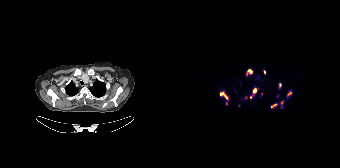
Coordinates are pixels of the whole 340×168 image, on the PET (right) panel. (showing 10 of 13 foci) PSMA-avid tumor lesion bounding boxes (x1, y1, x2, y2): x1=219 y1=90 x2=228 y2=100; x1=250 y1=87 x2=258 y2=98; x1=246 y1=69 x2=252 y2=75; x1=271 y1=103 x2=277 y2=108; x1=287 y1=91 x2=291 y2=96; x1=281 y1=101 x2=283 y2=108; x1=279 y1=82 x2=281 y2=87; x1=263 y1=70 x2=265 y2=74. Small PSMA-avid foci (2 to 4 PET voxels across) near (center x, center y): (226, 103); (277, 96). Paired axial CT (left) and PSMA PET (right), 18F-PSMA tracer.